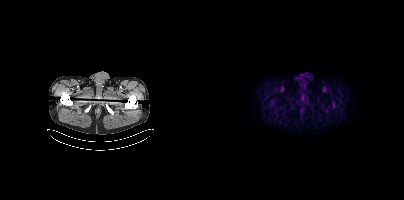
Findings: No PSMA-avid tumor lesions on this slice.
Technique: Left: CT. Right: PSMA PET, same axial level, 18F-PSMA tracer. PET matrix 200×200, 4.1 mm in-plane voxel size.